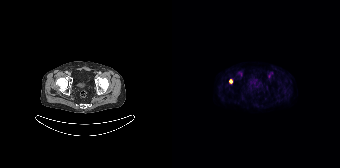
Left: CT. Right: PSMA PET, same axial level, [18F]PSMA-1007 tracer. Coordinates are pixels of the whole 340×168 image, on the PET (right) panel. PSMA-avid tumor lesion bounding box (x1, y1, x2, y2): x1=229 y1=79 x2=232 y2=83.